Technique: Left: CT. Right: PSMA PET, same axial level, 68Ga-PSMA tracer. slice 58 of 195.
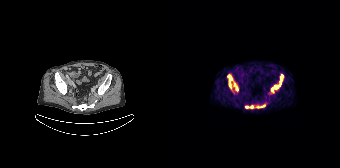
Findings: Coordinates are pixels of the whole 340×168 image, on the PET (right) panel. (showing 6 of 7 foci) PSMA-avid tumor lesion bounding boxes (x1, y1, x2, y2): x1=227 y1=75 x2=232 y2=88 / x1=271 y1=86 x2=277 y2=92 / x1=234 y1=83 x2=238 y2=90 / x1=245 y1=106 x2=252 y2=108 / x1=280 y1=75 x2=282 y2=83 / x1=257 y1=105 x2=264 y2=107.